Left: CT. Right: PSMA PET, same axial level, 18F tracer. Acquired on Siemens Biograph mCT Flow 20.
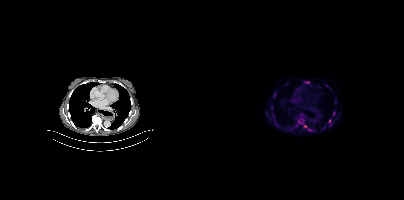
Coordinates are pixels of the whole 404×200 image, on the PET (right) panel. PSMA-avid tumor lesion bounding boxes:
| # | x0 | y0 | x1 | y1 |
|---|---|---|---|---|
| 1 | 298 | 120 | 302 | 123 |
| 2 | 305 | 81 | 309 | 83 |
Small PSMA-avid foci (2 to 4 PET voxels across) near (center x, center y): (305, 126); (333, 113); (329, 121); (309, 129); (273, 117); (301, 118).